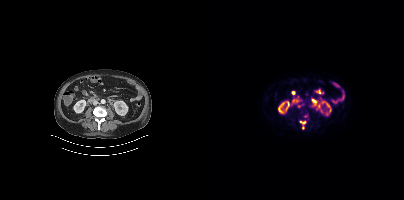
Coordinates are pixels of the whole 404×200 image, on the PET (right) panel. PSMA-avid tumor lesion bounding box (x0,y0,x1,y1): [300,121,305,124]. Small PSMA-avid foci (2 to 4 PET voxels across) near (center x, center y): (313, 100); (303, 127).